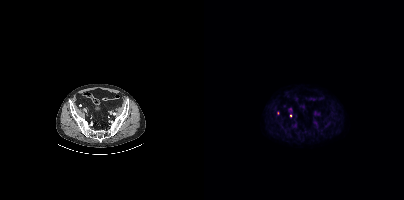
modality: PSMA PET/CT | tracer: 18F | view: axial | PET matrix: 200×200
Coordinates are pixels of the whole 404×200 image, on the PET (right) panel. (showing 1 of 2 foci) Small PSMA-avid focus (2 to 4 PET voxels across) near (center x, center y): (290, 115).